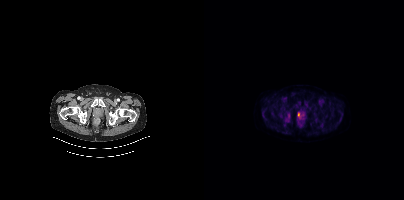
{"modality":"PSMA PET/CT","view":"axial","tracer":"18F-PSMA","image_size":[404,200],"boxes_on":"pet_panel","coord_format":"x0,y0,x1,y1","lesion_bboxes":[[297,112,300,117]]}